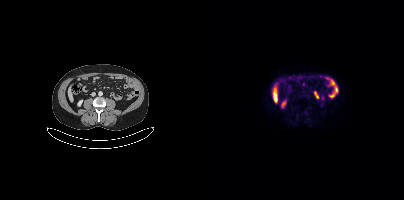
Two-panel axial: CT | PSMA PET, [18F]PSMA-1007 tracer. Slice 181 of 433. PET matrix 200×200, 4.1 mm in-plane voxel size. This slice has no annotated PSMA-avid lesion.